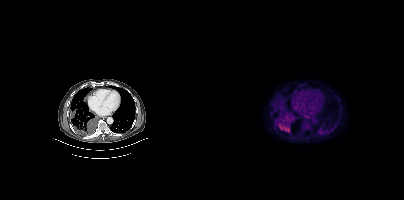
Coordinates are pixels of the whole 404×200 image, on the PET (right) panel. (showing 1 of 2 foci) PSMA-avid tumor lesion bounding box (x1, y1, x2, y2): x1=277 y1=120 x2=290 y2=132.